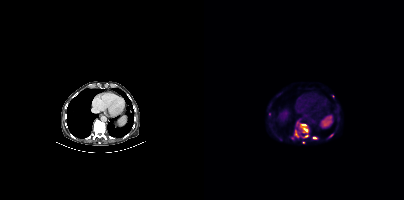
modality: PSMA PET/CT | tracer: 18F | view: axial
Coordinates are pixels of the whole 404×200 image, on the PET (right) panel. (showing 8 of 10 foci) PSMA-avid tumor lesion bounding boxes (x1, y1, x2, y2): x1=295 y1=127 x2=308 y2=137 / x1=301 y1=124 x2=305 y2=126. Small PSMA-avid foci (2 to 4 PET voxels across) near (center x, center y): (331, 135) / (306, 136) / (314, 137) / (269, 114) / (297, 123) / (292, 137).